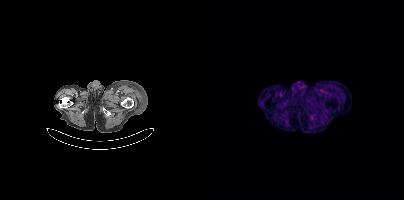
This slice has no annotated PSMA-avid lesion.
modality: PSMA PET/CT | tracer: 68Ga-PSMA | view: axial | PET matrix: 200×200